Paired axial CT (left) and PSMA PET (right), [18F]PSMA-1007 tracer. Slice position z = -732 mm.
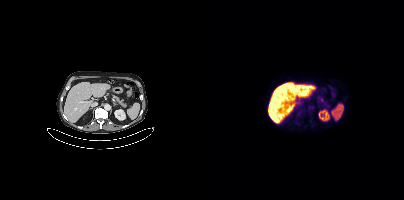
No tumor lesions annotated on this slice.